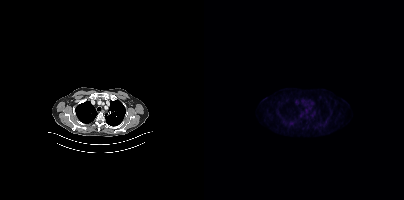
{"modality":"PSMA PET/CT","view":"axial","tracer":"18F","image_size":[404,200],"boxes_on":"pet_panel","coord_format":"x0,y0,x1,y1","psma_avid_lesions":false}